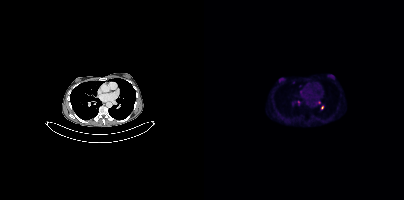
- Paired axial CT (left) and PSMA PET (right), 18F-PSMA tracer
- acquired on Siemens Biograph mCT Flow 20
- slice position z = -50 mm
- PET matrix 200×200, 4.1 mm in-plane voxel size
Findings: Coordinates are pixels of the whole 404×200 image, on the PET (right) panel. (showing 6 of 7 foci) Small PSMA-avid foci (2 to 4 PET voxels across) near (center x, center y): (322, 107); (293, 82); (300, 85); (300, 92); (298, 102); (278, 113).